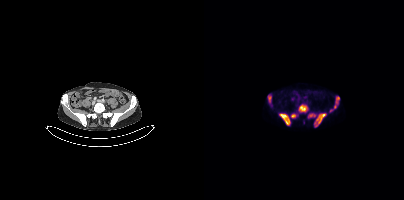
Coordinates are pixels of the whole 404×200 image, on the PET (right) panel. PSMA-avid tumor lesion bounding boxes (x0,y0,x1,y1): [314,113,326,126]; [279,113,290,125]; [298,104,307,112]; [334,96,339,108]; [308,113,315,117]; [268,95,271,102]; [291,115,295,117]. Small PSMA-avid focus (2 to 4 PET voxels across) near (center x, center y): (331, 110).